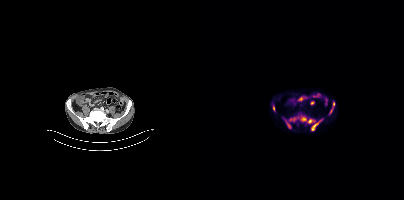
Coordinates are pixels of the whole 404×200 image, on the PET (right) panel. (showing 4 of 5 foci) PSMA-avid tumor lesion bounding boxes (x0,y0,x1,y1): [289,115,323,130] [329,102,335,114] [286,121,290,128] [273,105,275,111].